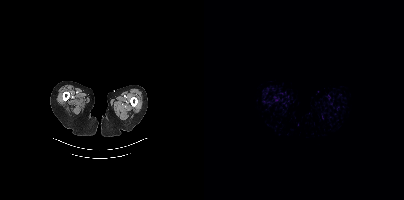
{"modality":"PSMA PET/CT","view":"axial","tracer":"[18F]PSMA-1007","image_size":[404,200],"boxes_on":"pet_panel","coord_format":"x0,y0,x1,y1","psma_avid_lesions":false}